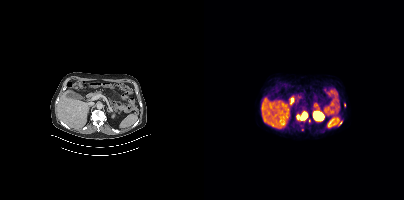
Coordinates are pixels of the whole 404×200 image, on the PET (right) panel. PSMA-avid tumor lesion bounding box (x0,y0,x1,y1): [301,112,307,119]. Small PSMA-avid focus (2 to 4 PET voxels across) near (center x, center y): (297, 116).